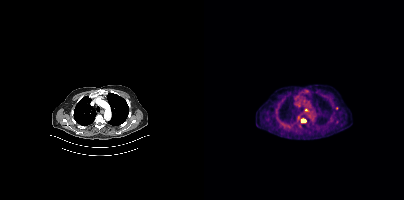
{"modality":"PSMA PET/CT","view":"axial","tracer":"18F","image_size":[404,200],"boxes_on":"pet_panel","coord_format":"x0,y0,x1,y1","lesion_bboxes":[[301,119,305,122]],"small_foci_centers":[[306,109],[336,107]]}